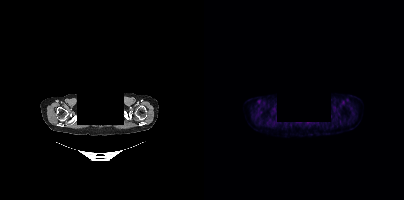
- Left: CT. Right: PSMA PET, same axial level, [18F]PSMA-1007 tracer
- a rectangular block over the head has been blanked out for de-identification
Findings: No PSMA-avid tumor lesions on this slice.